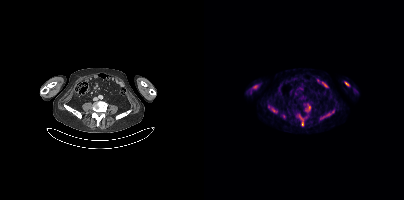
Findings: Coordinates are pixels of the whole 404×200 image, on the PET (right) panel. (showing 7 of 8 foci) PSMA-avid tumor lesion bounding boxes (x0, y0)-(x1, y1): (298, 114)-(304, 126) / (305, 104)-(310, 111) / (320, 113)-(330, 119) / (271, 107)-(277, 112) / (345, 82)-(349, 85). Small PSMA-avid foci (2 to 4 PET voxels across) near (center x, center y): (283, 116) / (268, 106).
Technique: Left: CT. Right: PSMA PET, same axial level, 18F tracer.